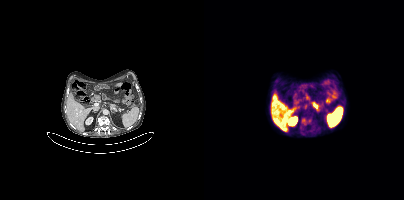
Coordinates are pixels of the whole 404×200 image, on the PET (right) panel. (showing 1 of 2 foci) PSMA-avid tumor lesion bounding box (x0, y0)-(x1, y1): (300, 117)-(311, 129).